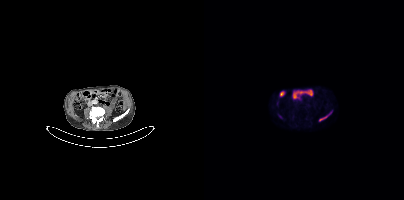
{"modality":"PSMA PET/CT","view":"axial","tracer":"[18F]PSMA-1007","image_size":[404,200],"boxes_on":"pet_panel","coord_format":"x0,y0,x1,y1","lesion_bboxes":[[319,112,331,120]],"small_foci_centers":[[280,116]]}